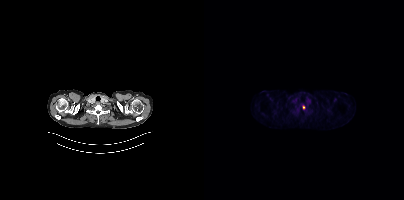
{"modality":"PSMA PET/CT","view":"axial","tracer":"18F","image_size":[404,200],"boxes_on":"pet_panel","coord_format":"x0,y0,x1,y1","lesion_bboxes":[],"small_foci_centers":[[303,107]]}